Paired axial CT (left) and PSMA PET (right), [68Ga]Ga-PSMA-11 tracer. Acquired on Siemens Biograph mCT Flow 20. Slice position z = 577 mm. PET matrix 200×200, 4.1 mm in-plane voxel size.
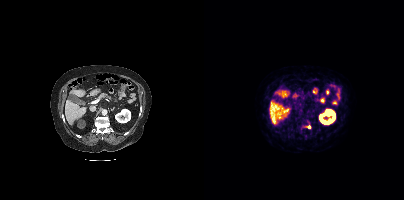
Coordinates are pixels of the whole 404×200 image, on the PET (right) panel. PSMA-avid tumor lesion bounding box (x0, y0)-(x1, y1): (306, 125)-(311, 128).